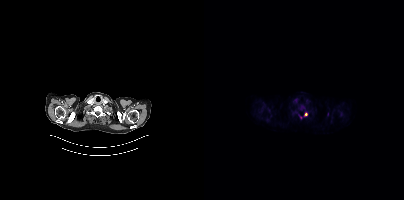
{"modality":"PSMA PET/CT","view":"axial","tracer":"[18F]PSMA-1007","image_size":[404,200],"boxes_on":"pet_panel","coord_format":"x0,y0,x1,y1","lesion_bboxes":[],"small_foci_centers":[[306,114]]}